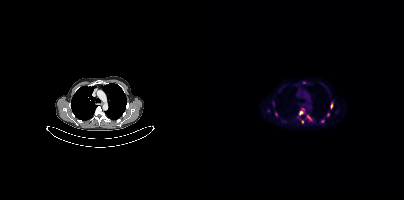
modality: PSMA PET/CT | tracer: [18F]PSMA-1007 | view: axial | PET matrix: 200×200
Coordinates are pixels of the whole 404×200 image, on the PET (right) panel. PSMA-avid tumor lesion bounding boxes (x0, y0)-(x1, y1): (299, 108)-(304, 115); (330, 101)-(333, 109); (306, 115)-(312, 120); (275, 112)-(277, 116). Small PSMA-avid foci (2 to 4 PET voxels across) near (center x, center y): (322, 121); (328, 114); (302, 121); (304, 82); (273, 103); (268, 110).